- Two-panel axial: CT | PSMA PET, 68Ga tracer
- slice position z = -651 mm
- PET matrix 256×256, 2.7 mm in-plane voxel size
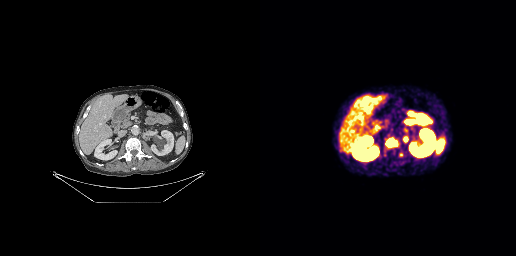
Findings: Coordinates are pixels of the whole 516×256 image, on the PET (right) panel. PSMA-avid tumor lesion bounding box (x1, y1, x2, y2): x1=387 y1=139 x2=397 y2=145. Small PSMA-avid foci (2 to 4 PET voxels across) near (center x, center y): (400, 154); (405, 138).